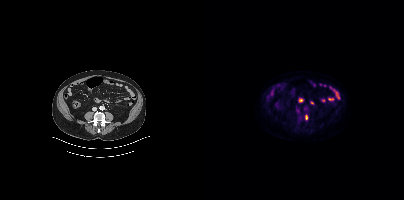
Coordinates are pixels of the whole 404×200 image, on the PET (right) panel. Small PSMA-avid focus (2 to 4 PET voxels across) near (center x, center y): (306, 117).